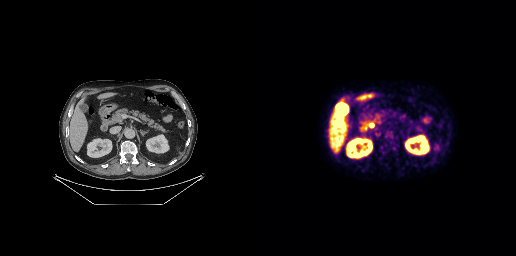
{"modality":"PSMA PET/CT","view":"axial","tracer":"18F","image_size":[516,256],"boxes_on":"pet_panel","coord_format":"x0,y0,x1,y1","psma_avid_lesions":false}